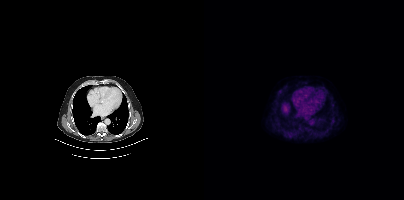
Paired axial CT (left) and PSMA PET (right), 18F tracer. Slice position z = -1106 mm. PET matrix 200×200, 4.1 mm in-plane voxel size. This slice has no annotated PSMA-avid lesion.